modality: PSMA PET/CT | tracer: 18F-PSMA | view: axial | PET matrix: 200×200
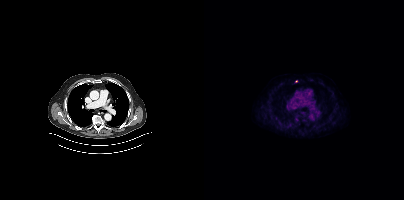
Only PSMA-avid lesion pieces thinner than 2 PET voxels on this slice (not listed).